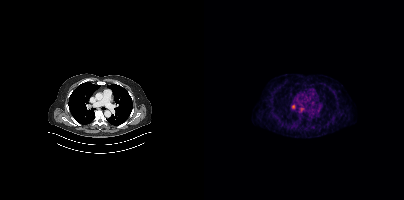
Technique: Left: CT. Right: PSMA PET, same axial level, 68Ga tracer. PET matrix 200×200, 4.1 mm in-plane voxel size.
Findings: Coordinates are pixels of the whole 404×200 image, on the PET (right) panel. Small PSMA-avid focus (2 to 4 PET voxels across) near (center x, center y): (293, 106).